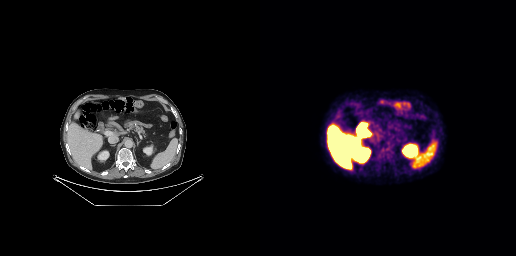
- Paired axial CT (left) and PSMA PET (right), 18F tracer
- slice position z = -374 mm
- PET matrix 256×256, 2.7 mm in-plane voxel size
Findings: No PSMA-avid tumor lesions on this slice.